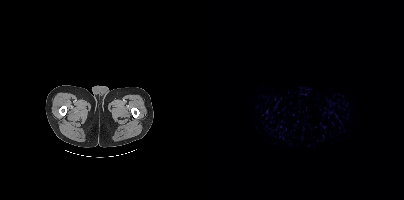
{"modality":"PSMA PET/CT","view":"axial","tracer":"[18F]PSMA-1007","image_size":[404,200],"boxes_on":"pet_panel","coord_format":"x0,y0,x1,y1","partial":true,"lesion_bboxes":[]}